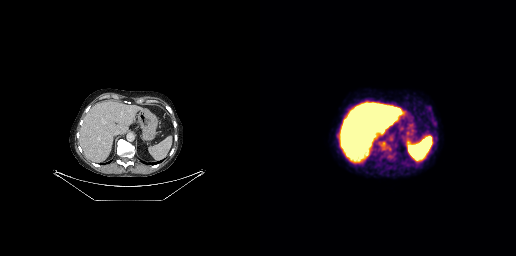
Left: CT. Right: PSMA PET, same axial level, 18F tracer. Slice position z = -397 mm. PET matrix 256×256, 2.7 mm in-plane voxel size. No PSMA-avid tumor lesions on this slice.